Technique: Two-panel axial: CT | PSMA PET, [68Ga]Ga-PSMA-11 tracer. slice position z = -557 mm.
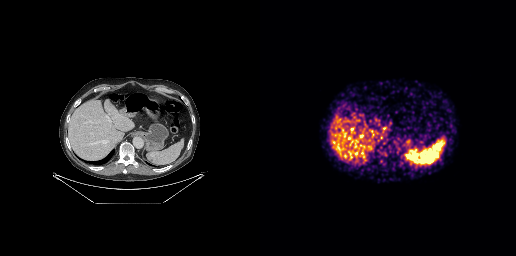
Findings: Coordinates are pixels of the whole 516×256 image, on the PET (right) panel. PSMA-avid tumor lesion bounding box (x1, y1, x2, y2): x1=409 y1=151 x2=416 y2=157.